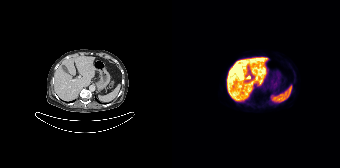
Negative for PSMA-avid disease on this slice.